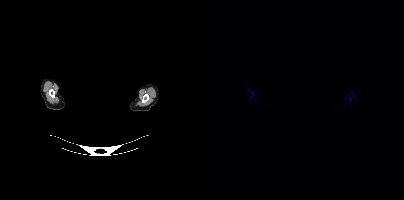
Findings: This slice has no annotated PSMA-avid lesion.
Technique: Two-panel axial: CT | PSMA PET, 18F tracer.
Note: The face region was removed for patient privacy by blanking a rectangle over the head.